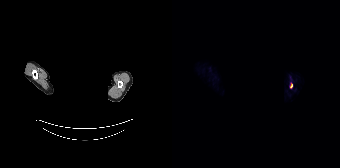
Technique: Left: CT. Right: PSMA PET, same axial level, 18F tracer. slice 156 of 165.
Note: An anonymization step blacked out a rectangle over the head in this scan.
Findings: Coordinates are pixels of the whole 340×168 image, on the PET (right) panel. Small PSMA-avid focus (2 to 4 PET voxels across) near (center x, center y): (291, 85).